- Left: CT. Right: PSMA PET, same axial level, [18F]PSMA-1007 tracer
- PET matrix 200×200, 4.1 mm in-plane voxel size
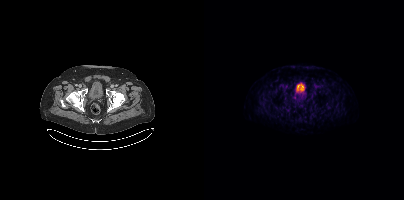
Findings: Coordinates are pixels of the whole 404×200 image, on the PET (right) panel. PSMA-avid tumor lesion bounding box (x0, y0)-(x1, y1): (286, 84)-(292, 88).